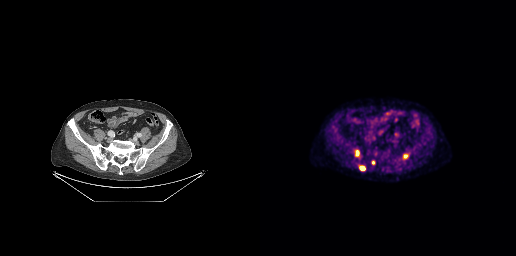
- Left: CT. Right: PSMA PET, same axial level, [18F]PSMA-1007 tracer
- acquired on GE Discovery 690
- slice 87 of 263
Findings: Coordinates are pixels of the whole 516×256 image, on the PET (right) panel. PSMA-avid tumor lesion bounding boxes (x1, y1, x2, y2): x1=355 y1=150 x2=359 y2=156 / x1=403 y1=154 x2=407 y2=158 / x1=360 y1=166 x2=364 y2=169. Small PSMA-avid focus (2 to 4 PET voxels across) near (center x, center y): (373, 162).